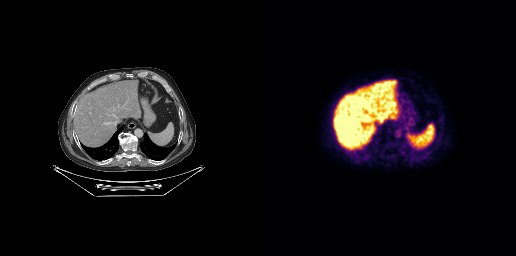
No PSMA-avid tumor lesions on this slice. Left: CT. Right: PSMA PET, same axial level, 18F tracer. Slice position z = -294 mm.